Technique: Left: CT. Right: PSMA PET, same axial level, 18F-PSMA tracer. slice 50 of 263.
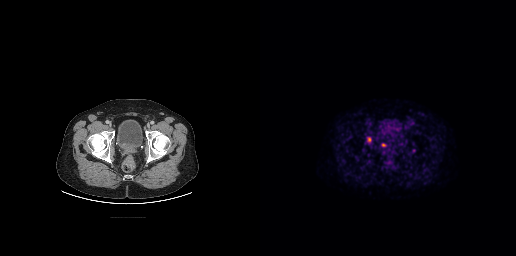
Findings: Coordinates are pixels of the whole 516×256 image, on the PET (right) panel. PSMA-avid tumor lesion bounding box (x0,y0,x1,y1): [368,137,371,141]. Small PSMA-avid focus (2 to 4 PET voxels across) near (center x, center y): (383, 145).